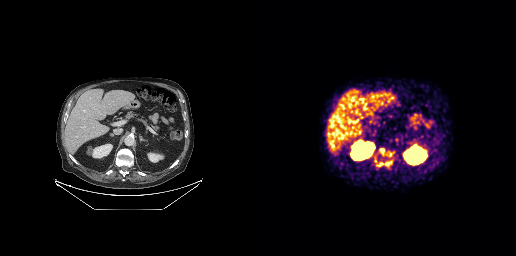
Findings: Coordinates are pixels of the whole 516×256 image, on the PET (right) panel. PSMA-avid tumor lesion bounding boxes (x0, y0)-(x1, y1): (377, 160)-(392, 166) / (379, 148)-(384, 155) / (386, 151)-(394, 156) / (375, 157)-(376, 162).
Technique: Two-panel axial: CT | PSMA PET, [68Ga]Ga-PSMA-11 tracer. slice 144 of 263.